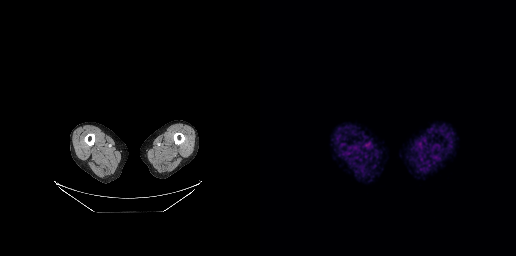
Two-panel axial: CT | PSMA PET, 68Ga-PSMA tracer. No PSMA-avid tumor lesions on this slice.